modality: PSMA PET/CT | tracer: 18F | view: axial
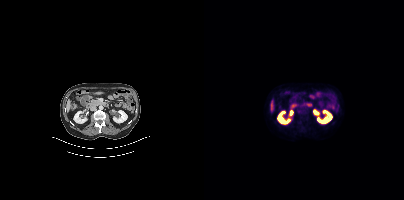
No tumor lesions annotated on this slice.